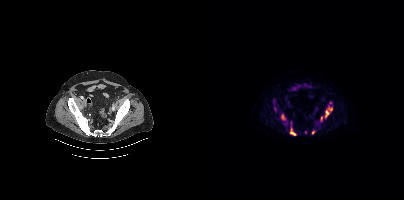
Coordinates are pixels of the whole 404×200 image, on the PET (right) panel. (showing 5 of 6 foci) PSMA-avid tumor lesion bounding boxes (x0,y0,x1,y1): [325,106,332,117], [290,128,296,135], [281,115,284,119]. Small PSMA-avid foci (2 to 4 PET voxels across) near (center x, center y): (313, 132), (321, 117).